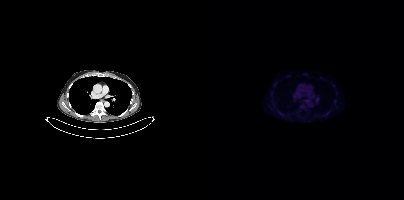
Left: CT. Right: PSMA PET, same axial level, [18F]PSMA-1007 tracer. Coordinates are pixels of the whole 404×200 image, on the PET (right) panel. Small PSMA-avid focus (2 to 4 PET voxels across) near (center x, center y): (327, 113).